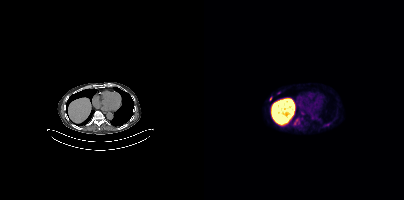
Technique: Paired axial CT (left) and PSMA PET (right), 18F tracer. acquired on Siemens Biograph mCT Flow 20.
Findings: Coordinates are pixels of the whole 404×200 image, on the PET (right) panel. PSMA-avid tumor lesion bounding box (x1, y1, x2, y2): x1=293 y1=119 x2=297 y2=125. Small PSMA-avid foci (2 to 4 PET voxels across) near (center x, center y): (270, 98) / (279, 92) / (300, 125).